modality: PSMA PET/CT | tracer: 68Ga | view: axial | PET matrix: 200×200 | de-identification: head region blacked out before release
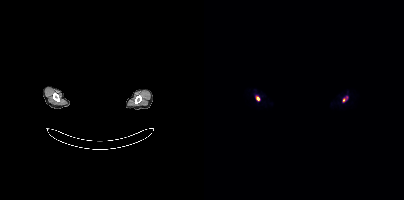
Coordinates are pixels of the whole 404×200 image, on the PET (right) panel. PSMA-avid tumor lesion bounding box (x0,y0,x1,y1): [256,96,259,100]. Small PSMA-avid focus (2 to 4 PET voxels across) near (center x, center y): (343, 100).